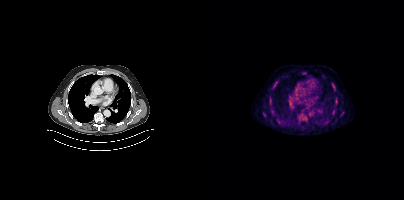
Coordinates are pixels of the whole 404×200 image, on the PET (right) panel. (showing 3 of 4 foci) Small PSMA-avid foci (2 to 4 PET voxels across) near (center x, center y): (274, 84) / (336, 98) / (332, 83).